- Paired axial CT (left) and PSMA PET (right), [18F]PSMA-1007 tracer
- acquired on Siemens Biograph mCT Flow 20
- PET matrix 200×200, 4.1 mm in-plane voxel size
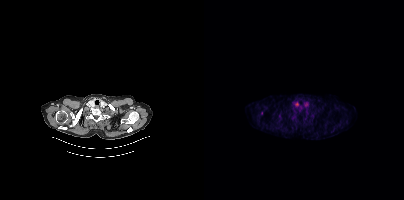
Findings: Coordinates are pixels of the whole 404×200 image, on the PET (right) panel. Small PSMA-avid focus (2 to 4 PET voxels across) near (center x, center y): (261, 113).